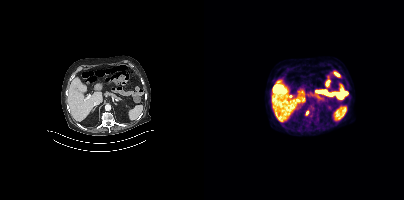
{"modality":"PSMA PET/CT","view":"axial","tracer":"18F-PSMA","image_size":[404,200],"boxes_on":"pet_panel","coord_format":"x0,y0,x1,y1","lesion_bboxes":[],"small_foci_centers":[[307,112]]}